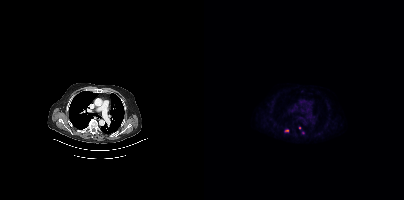
- Left: CT. Right: PSMA PET, same axial level, [18F]PSMA-1007 tracer
- slice position z = -522 mm
- PET matrix 200×200, 4.1 mm in-plane voxel size
Findings: Coordinates are pixels of the whole 404×200 image, on the PET (right) panel. Small PSMA-avid foci (2 to 4 PET voxels across) near (center x, center y): (286, 130) / (299, 127).